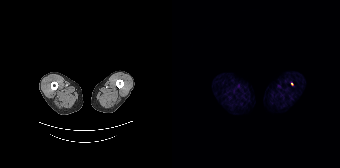
Technique: Two-panel axial: CT | PSMA PET, [68Ga]Ga-PSMA-11 tracer. acquired on Siemens Biograph 64-4R TruePoint.
Findings: Only PSMA-avid lesion pieces thinner than 2 PET voxels on this slice (not listed).